- Left: CT. Right: PSMA PET, same axial level, [68Ga]Ga-PSMA-11 tracer
- PET matrix 200×200, 4.1 mm in-plane voxel size
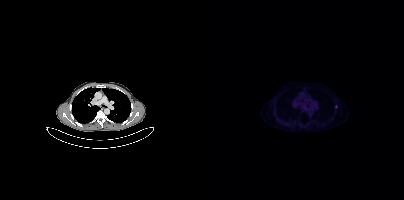
Findings: Coordinates are pixels of the whole 404×200 image, on the PET (right) panel. Small PSMA-avid focus (2 to 4 PET voxels across) near (center x, center y): (335, 106).